Two-panel axial: CT | PSMA PET, 68Ga tracer. Slice position z = -655 mm. PET matrix 168×168, 4.1 mm in-plane voxel size.
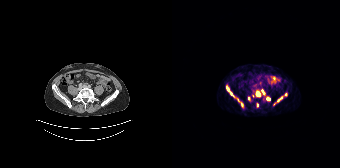
Coordinates are pixels of the whole 340×168 image, on the PET (right) panel. (showing 7 of 8 foci) PSMA-avid tumor lesion bounding boxes (x0, y0)-(x1, y1): (226, 87)-(239, 101) / (256, 91)-(260, 96) / (277, 93)-(287, 101) / (266, 97)-(270, 100) / (261, 89)-(264, 94) / (241, 102)-(243, 106). Small PSMA-avid focus (2 to 4 PET voxels across) near (center x, center y): (248, 98).